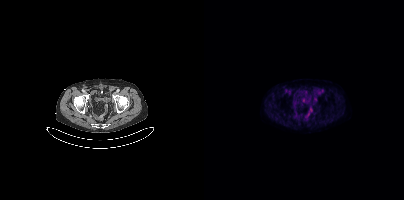
Negative for PSMA-avid disease on this slice.